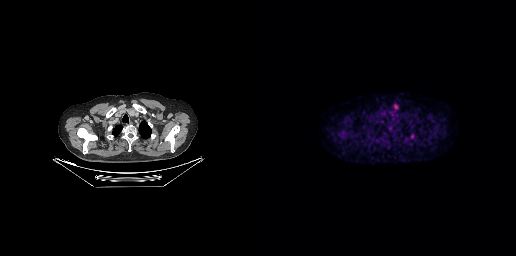
{"modality":"PSMA PET/CT","view":"axial","tracer":"[18F]PSMA-1007","image_size":[516,256],"boxes_on":"pet_panel","coord_format":"x0,y0,x1,y1","lesion_bboxes":[],"small_foci_centers":[[395,106]]}